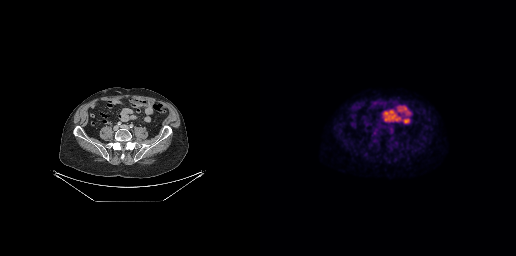
{"modality":"PSMA PET/CT","view":"axial","tracer":"[18F]PSMA-1007","image_size":[516,256],"boxes_on":"pet_panel","coord_format":"x0,y0,x1,y1","lesion_bboxes":[[389,126,393,133]]}